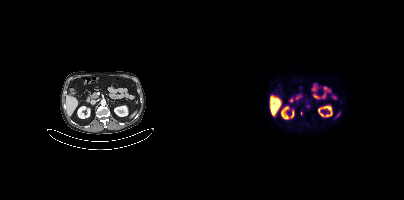
Coordinates are pixels of the whole 404×200 image, on the PET (right) panel. (showing 1 of 2 foci) PSMA-avid tumor lesion bounding box (x1, y1, x2, y2): x1=307 y1=104 x2=309 y2=108.
modality: PSMA PET/CT | tracer: [18F]PSMA-1007 | view: axial